Two-panel axial: CT | PSMA PET, 68Ga tracer. Slice position z = -917 mm. PET matrix 256×256, 2.7 mm in-plane voxel size.
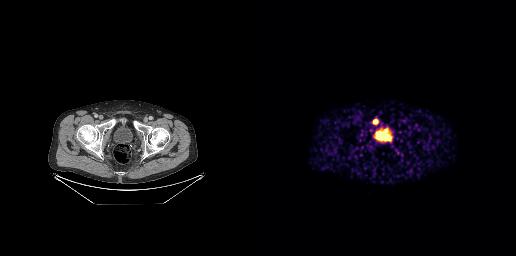
Only PSMA-avid lesion pieces thinner than 2 PET voxels on this slice (not listed).